Paired axial CT (left) and PSMA PET (right), 68Ga tracer. Acquired on GE Discovery 690. Slice 264 of 299. PET matrix 256×256, 2.7 mm in-plane voxel size.
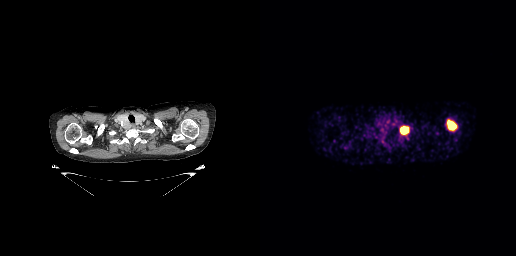
Coordinates are pixels of the whole 516×256 image, on the PET (right) panel. PSMA-avid tumor lesion bounding boxes:
| # | x0 | y0 | x1 | y1 |
|---|---|---|---|---|
| 1 | 447 | 119 | 457 | 130 |
| 2 | 400 | 125 | 409 | 134 |